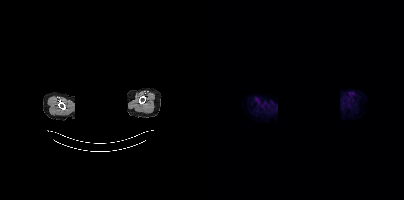
{"modality":"PSMA PET/CT","view":"axial","tracer":"[18F]PSMA-1007","image_size":[404,200],"boxes_on":"pet_panel","coord_format":"x0,y0,x1,y1","psma_avid_lesions":false,"deidentification":"head region blacked out before release"}